Technique: Left: CT. Right: PSMA PET, same axial level, 18F-PSMA tracer.
Note: The face region was removed for patient privacy by blanking a rectangle over the head.
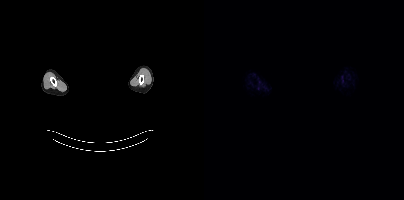
Findings: This slice has no annotated PSMA-avid lesion.